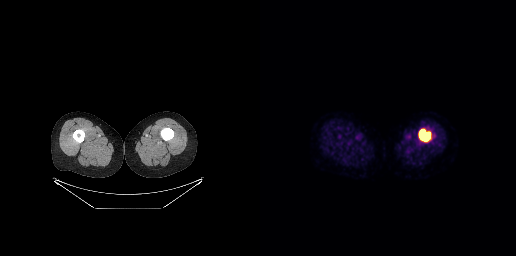
{"image_size":[516,256],"boxes_on":"pet_panel","coord_format":"x0,y0,x1,y1","lesion_bboxes":[[419,129,430,141]],"modality":"PSMA PET/CT","view":"axial","tracer":"18F"}